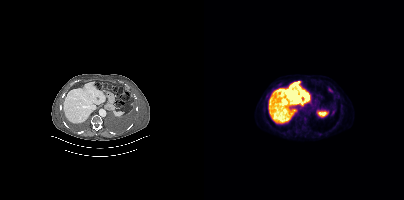
Coordinates are pixels of the whole 404×200 image, on the PET (right) panel. PSMA-avid tumor lesion bounding boxes (x1, y1, x2, y2): x1=331 y1=110 x2=335 y2=115; x1=328 y1=87 x2=331 y2=91. Two-panel axial: CT | PSMA PET, [18F]PSMA-1007 tracer. Slice position z = -1412 mm.